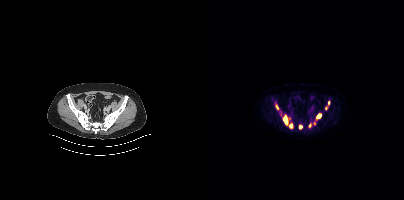
Findings: Coordinates are pixels of the whole 404×200 image, on the PET (right) panel. (showing 8 of 10 foci) PSMA-avid tumor lesion bounding boxes (x0,y0,x1,y1): [283,115,288,125]; [316,113,321,118]; [289,123,292,128]; [299,125,302,129]; [276,105,278,109]. Small PSMA-avid foci (2 to 4 PET voxels across) near (center x, center y): (310, 125); (328, 102); (325, 108).
- Left: CT. Right: PSMA PET, same axial level, 18F-PSMA tracer